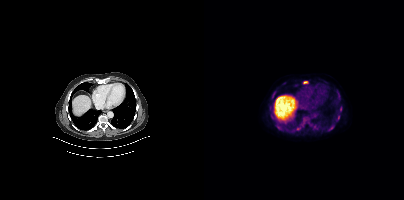
Technique: Two-panel axial: CT | PSMA PET, 18F-PSMA tracer. PET matrix 200×200, 4.1 mm in-plane voxel size.
Findings: Coordinates are pixels of the whole 404×200 image, on the PET (right) panel. (showing 8 of 9 foci) PSMA-avid tumor lesion bounding boxes (x1, y1, x2, y2): x1=328 y1=125 x2=334 y2=130 | x1=272 y1=91 x2=276 y2=95 | x1=303 y1=81 x2=307 y2=83 | x1=296 y1=127 x2=300 y2=130 | x1=340 y1=107 x2=342 y2=111 | x1=337 y1=115 x2=339 y2=120. Small PSMA-avid foci (2 to 4 PET voxels across) near (center x, center y): (279, 128) | (314, 128).